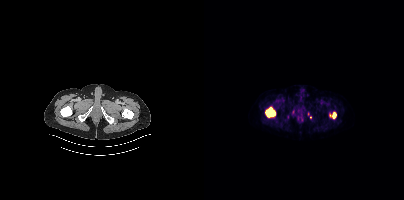
- Paired axial CT (left) and PSMA PET (right), [18F]PSMA-1007 tracer
- slice 39 of 444
- PET matrix 200×200, 4.1 mm in-plane voxel size
Findings: Coordinates are pixels of the whole 404×200 image, on the PET (right) panel. (showing 2 of 3 foci) PSMA-avid tumor lesion bounding boxes (x0,y0,x1,y1): [265,107,275,117], [332,112,336,118].